The head region is masked for de-identification. Two-panel axial: CT | PSMA PET, [18F]PSMA-1007 tracer. Slice position z = -845 mm.
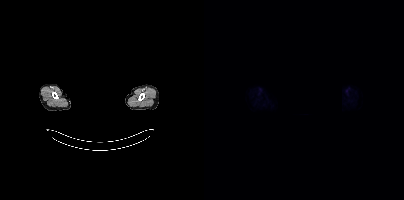
Negative for PSMA-avid disease on this slice.